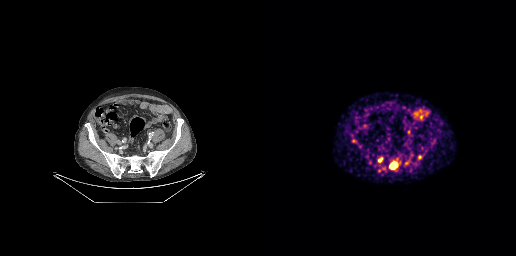
Findings: Coordinates are pixels of the whole 516×256 image, on the PET (right) panel. PSMA-avid tumor lesion bounding boxes (x1, y1, x2, y2): x1=390 y1=161 x2=397 y2=169 | x1=378 y1=158 x2=382 y2=162 | x1=352 y1=139 x2=356 y2=142 | x1=418 y1=155 x2=421 y2=159.
Technique: Two-panel axial: CT | PSMA PET, 68Ga-PSMA tracer. acquired on GE Discovery 690.